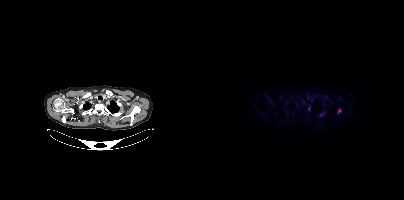
Paired axial CT (left) and PSMA PET (right), [18F]PSMA-1007 tracer. Slice 359 of 431. PET matrix 200×200, 4.1 mm in-plane voxel size.
Coordinates are pixels of the whole 404×200 image, on the PET (right) panel. PSMA-avid tumor lesion bounding boxes:
| # | x0 | y0 | x1 | y1 |
|---|---|---|---|---|
| 1 | 319 | 112 | 325 | 116 |
| 2 | 338 | 109 | 341 | 113 |
Small PSMA-avid focus (2 to 4 PET voxels across) near (center x, center y): (308, 109).